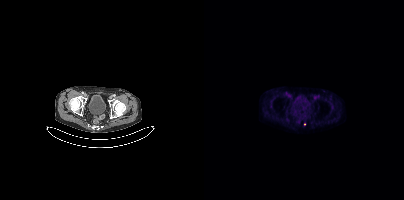
modality: PSMA PET/CT | tracer: 18F | view: axial
Coordinates are pixels of the whole 404×200 image, on the PET (right) panel. Small PSMA-avid focus (2 to 4 PET voxels across) near (center x, center y): (304, 124).